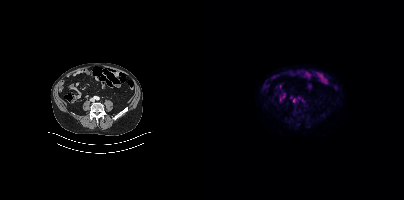
Coordinates are pixels of the whole 404×200 image, on the PET (right) panel. Small PSMA-avid focus (2 to 4 PET voxels across) near (center x, center y): (293, 100).
modality: PSMA PET/CT | tracer: 18F | view: axial | PET matrix: 200×200